Paired axial CT (left) and PSMA PET (right), [18F]PSMA-1007 tracer. PET matrix 200×200, 4.1 mm in-plane voxel size.
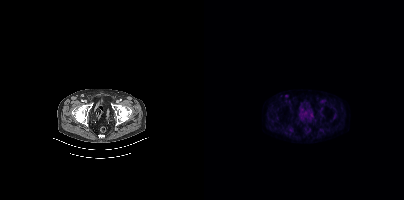
Coordinates are pixels of the whole 404×200 image, on the PET (right) panel. Small PSMA-avid focus (2 to 4 PET voxels across) near (center x, center y): (286, 95).